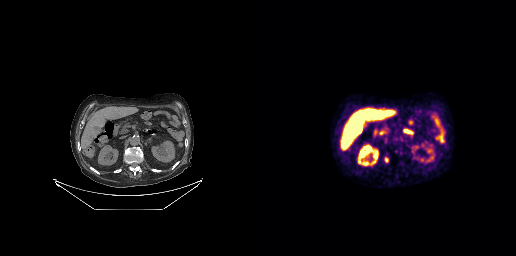
Left: CT. Right: PSMA PET, same axial level, [18F]PSMA-1007 tracer. Acquired on GE Discovery 690.
Coordinates are pixels of the whole 516×256 image, on the PET (right) panel. PSMA-avid tumor lesion bounding boxes:
| # | x0 | y0 | x1 | y1 |
|---|---|---|---|---|
| 1 | 384 | 157 | 388 | 162 |